- Two-panel axial: CT | PSMA PET, 18F tracer
- slice position z = -923 mm
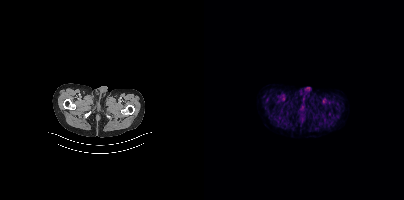
Findings: Negative for PSMA-avid disease on this slice.